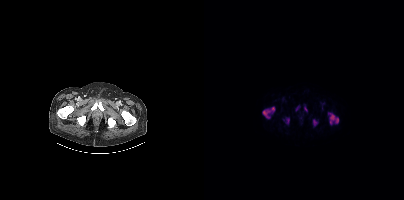
Coordinates are pixels of the whole 404×200 image, on the PET (right) panel. (showing 5 of 6 foci) PSMA-avid tumor lesion bounding boxes (x0, y0)-(x1, y1): (262, 106)-(275, 118) | (328, 112)-(338, 124) | (313, 119)-(317, 125). Small PSMA-avid foci (2 to 4 PET voxels across) near (center x, center y): (288, 120) | (306, 110).